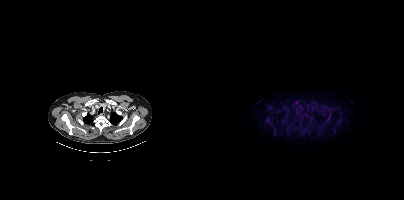
No tumor lesions annotated on this slice. Two-panel axial: CT | PSMA PET, [18F]PSMA-1007 tracer. PET matrix 200×200, 4.1 mm in-plane voxel size.